Left: CT. Right: PSMA PET, same axial level, 18F-PSMA tracer. PET matrix 200×200, 4.1 mm in-plane voxel size.
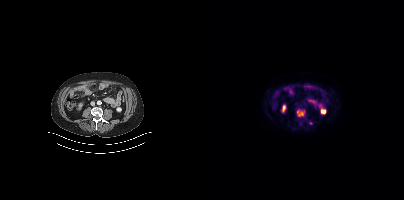
Only PSMA-avid lesion pieces thinner than 2 PET voxels on this slice (not listed).